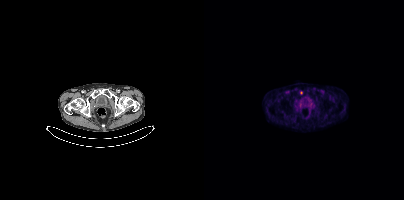
Technique: Left: CT. Right: PSMA PET, same axial level, 18F-PSMA tracer. PET matrix 200×200, 4.1 mm in-plane voxel size.
Findings: Coordinates are pixels of the whole 404×200 image, on the PET (right) panel. Small PSMA-avid focus (2 to 4 PET voxels across) near (center x, center y): (301, 92).